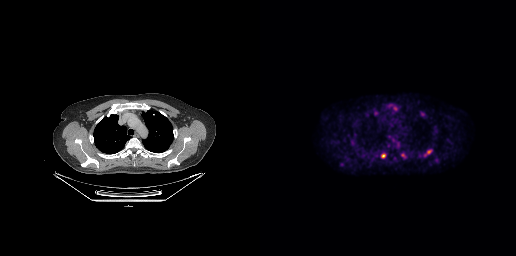
Paired axial CT (left) and PSMA PET (right), [18F]PSMA-1007 tracer. Slice 238 of 299. PET matrix 256×256, 2.7 mm in-plane voxel size.
Coordinates are pixels of the whole 516×256 image, on the PET (right) panel. PSMA-avid tumor lesion bounding boxes:
| # | x0 | y0 | x1 | y1 |
|---|---|---|---|---|
| 1 | 425 | 150 | 431 | 155 |
Small PSMA-avid focus (2 to 4 PET voxels across) near (center x, center y): (383, 155).